Paired axial CT (left) and PSMA PET (right), [18F]PSMA-1007 tracer. Acquired on Siemens Biograph mCT Flow 20.
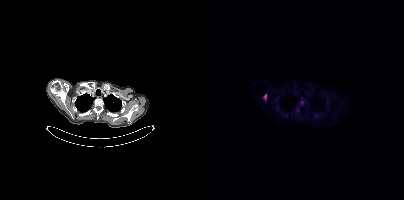
Coordinates are pixels of the whole 404×200 image, on the PET (right) panel. PSMA-avid tumor lesion bounding boxes (partial; 1 more focus not listed):
| # | x0 | y0 | x1 | y1 |
|---|---|---|---|---|
| 1 | 263 | 94 | 266 | 100 |
Small PSMA-avid focus (2 to 4 PET voxels across) near (center x, center y): (301, 101).